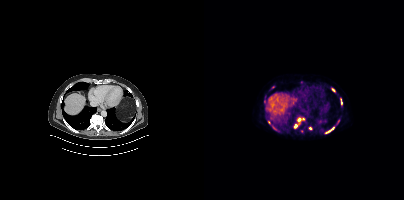
Coordinates are pixels of the whole 404×200 image, on the PET (right) panel. (showing 5 of 6 foci) PSMA-avid tumor lesion bounding boxes (x1, y1, x2, y2): x1=297 y1=118 x2=301 y2=121; x1=294 y1=124 x2=297 y2=128; x1=327 y1=127 x2=333 y2=132; x1=341 y1=99 x2=342 y2=104. Small PSMA-avid focus (2 to 4 PET voxels across) near (center x, center y): (333, 90).